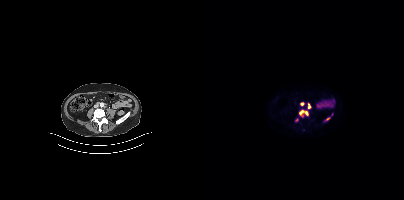
modality: PSMA PET/CT | tracer: [18F]PSMA-1007 | view: axial
Coordinates are pixels of the whole 404×200 image, on the PET (right) panel. PSMA-avid tumor lesion bounding boxes (x1, y1, x2, y2): x1=299 y1=110 x2=308 y2=115 | x1=308 y1=103 x2=310 y2=108. Small PSMA-avid foci (2 to 4 PET voxels across) near (center x, center y): (302, 104) | (328, 118) | (296, 119).